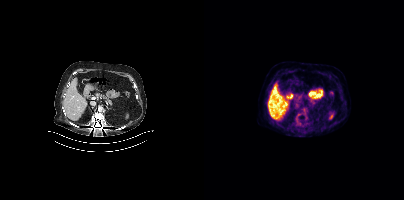
No tumor lesions annotated on this slice.
modality: PSMA PET/CT | tracer: [18F]PSMA-1007 | view: axial